Technique: Two-panel axial: CT | PSMA PET, [18F]PSMA-1007 tracer. slice 240 of 354. PET matrix 200×200, 4.1 mm in-plane voxel size.
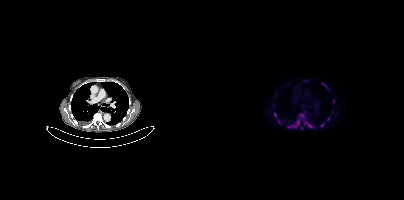
Findings: Coordinates are pixels of the whole 404×200 image, on the PET (right) panel. (showing 10 of 13 foci) PSMA-avid tumor lesion bounding boxes (x0,y0,x1,y1): [306,122,314,127]; [320,123,324,126]; [322,83,326,86]. Small PSMA-avid foci (2 to 4 PET voxels across) near (center x, center y): (298, 122); (275, 114); (301, 115); (328, 119); (295, 126); (333, 101); (278, 121).